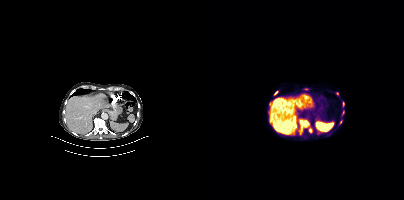
Findings: Coordinates are pixels of the whole 404×200 image, on the PET (right) panel. (showing 7 of 8 foci) PSMA-avid tumor lesion bounding boxes (x1, y1, x2, y2): x1=298 y1=119 x2=312 y2=134 | x1=342 y1=101 x2=344 y2=107 | x1=342 y1=110 x2=344 y2=115. Small PSMA-avid foci (2 to 4 PET voxels across) near (center x, center y): (337, 93) | (275, 92) | (269, 104) | (340, 122).
- Left: CT. Right: PSMA PET, same axial level, 18F tracer
- acquired on Siemens Biograph mCT Flow 20